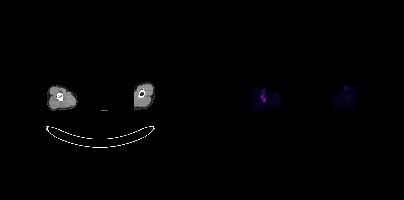
{"image_size":[404,200],"boxes_on":"pet_panel","coord_format":"x0,y0,x1,y1","lesion_bboxes":[[261,95,265,101]],"modality":"PSMA PET/CT","view":"axial","tracer":"18F","redaction":"rectangular block over head set to black"}